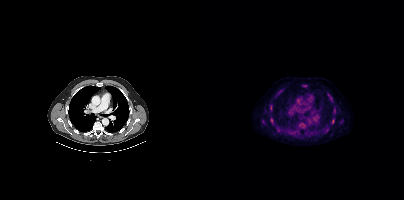
modality: PSMA PET/CT | tracer: [18F]PSMA-1007 | view: axial | PET matrix: 200×200
Coordinates are pixels of the whole 404×200 image, on the PET (right) panel. PSMA-avid tumor lesion bounding boxes (x0, y0)-(x1, y1): (270, 105)-(272, 110) / (270, 118)-(273, 122). Small PSMA-avid focus (2 to 4 PET voxels across) near (center x, center y): (332, 121).